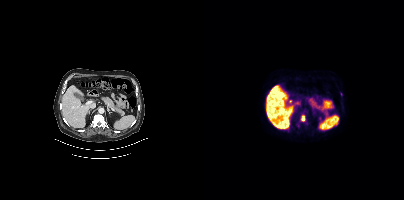
modality: PSMA PET/CT | tracer: 18F | view: axial
Coordinates are pixels of the whole 404×200 image, on the PET (right) panel. PSMA-avid tumor lesion bounding box (x0, y0)-(x1, y1): (301, 115)-(304, 121). Small PSMA-avid focus (2 to 4 PET voxels across) near (center x, center y): (341, 94).